Technique: Paired axial CT (left) and PSMA PET (right), 18F-PSMA tracer. slice position z = -1007 mm.
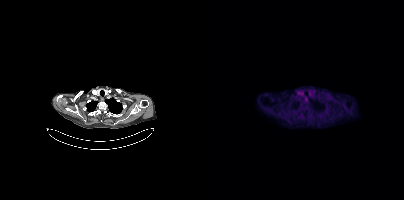
Findings: No PSMA-avid tumor lesions on this slice.